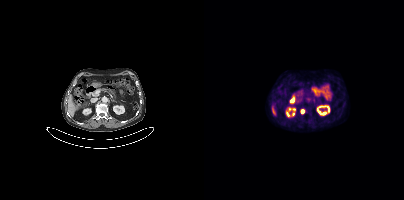
Coordinates are pixels of the whole 404×200 image, on the PET (right) panel. Small PSMA-avid focus (2 to 4 PET voxels across) near (center x, center y): (302, 111). Paired axial CT (left) and PSMA PET (right), [18F]PSMA-1007 tracer. Slice position z = -1424 mm.